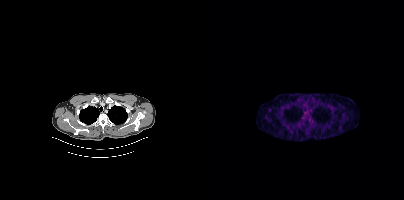
This slice has no annotated PSMA-avid lesion. Paired axial CT (left) and PSMA PET (right), [18F]PSMA-1007 tracer.